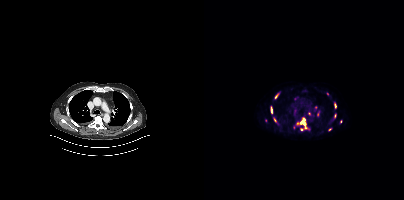
{"modality":"PSMA PET/CT","view":"axial","tracer":"18F-PSMA","image_size":[404,200],"boxes_on":"pet_panel","coord_format":"x0,y0,x1,y1","partial":true,"lesion_bboxes":[[296,117,309,130],[334,101,336,108],[271,106,272,113],[275,94,278,98]],"small_foci_centers":[[335,115],[329,129],[327,93],[275,119],[340,121]]}